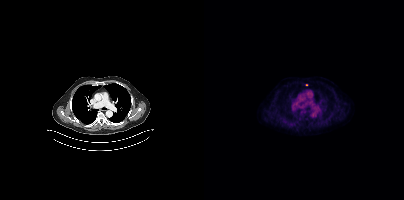
Two-panel axial: CT | PSMA PET, 18F tracer. Coordinates are pixels of the whole 404×200 image, on the PET (right) panel. Small PSMA-avid focus (2 to 4 PET voxels across) near (center x, center y): (306, 84).